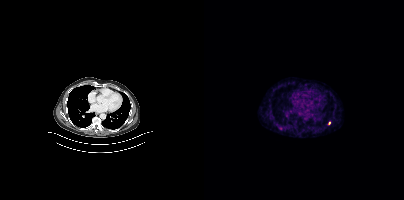
Only PSMA-avid lesion pieces thinner than 2 PET voxels on this slice (not listed).